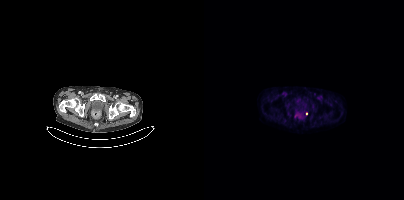
Findings: Coordinates are pixels of the whole 404×200 image, on the PET (right) panel. (showing 1 of 2 foci) Small PSMA-avid focus (2 to 4 PET voxels across) near (center x, center y): (306, 113).
Technique: Two-panel axial: CT | PSMA PET, 18F-PSMA tracer. acquired on Siemens Biograph mCT Flow 20.